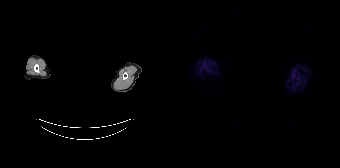
No PSMA-avid tumor lesions on this slice. A rectangle over the head was blacked out to remove identifiable facial features. Two-panel axial: CT | PSMA PET, [68Ga]Ga-PSMA-11 tracer. Acquired on Siemens Biograph 64-4R TruePoint. PET matrix 168×168, 4.1 mm in-plane voxel size.